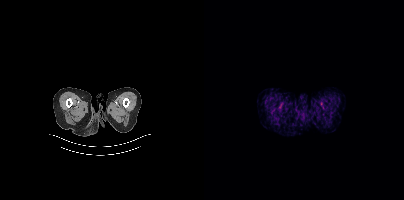
{"modality":"PSMA PET/CT","view":"axial","tracer":"18F","image_size":[404,200],"boxes_on":"pet_panel","coord_format":"x0,y0,x1,y1","psma_avid_lesions":false}